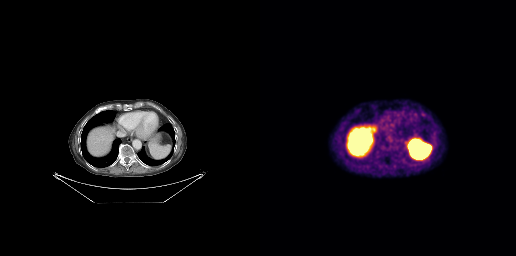
Only PSMA-avid lesion pieces thinner than 2 PET voxels on this slice (not listed).